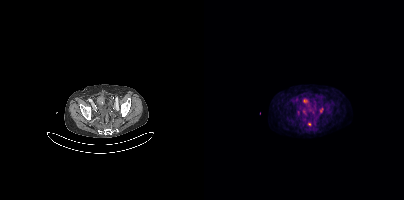
Coordinates are pixels of the whole 404×200 image, on the PET (right) panel. PSMA-avid tumor lesion bounding box (x1, y1, x2, y2): x1=320 y1=108 x2=323 y2=112. Small PSMA-avid foci (2 to 4 PET voxels across) near (center x, center y): (309, 124); (303, 111). Paired axial CT (left) and PSMA PET (right), [18F]PSMA-1007 tracer. Acquired on Siemens Biograph mCT Flow 20.